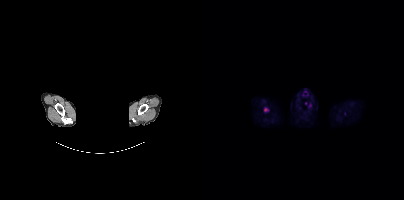
Left: CT. Right: PSMA PET, same axial level, 18F-PSMA tracer. Acquired on Siemens Biograph mCT Flow 20. Head region blanked for anonymization (face removed). Coordinates are pixels of the whole 404×200 image, on the PET (right) panel. Small PSMA-avid foci (2 to 4 PET voxels across) near (center x, center y): (265, 109), (310, 105).